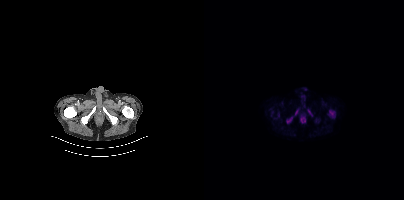
- Two-panel axial: CT | PSMA PET, [18F]PSMA-1007 tracer
- acquired on Siemens Biograph mCT Flow 20
- PET matrix 200×200, 4.1 mm in-plane voxel size
Findings: Coordinates are pixels of the whole 404×200 image, on the PET (right) panel. PSMA-avid tumor lesion bounding boxes (x0, y0)-(x1, y1): (328, 110)-(335, 118) / (286, 117)-(292, 123) / (295, 109)-(298, 115). Small PSMA-avid focus (2 to 4 PET voxels across) near (center x, center y): (311, 114).